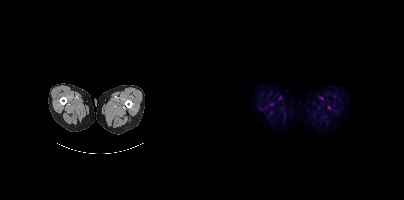
- Paired axial CT (left) and PSMA PET (right), 18F-PSMA tracer
Findings: Negative for PSMA-avid disease on this slice.